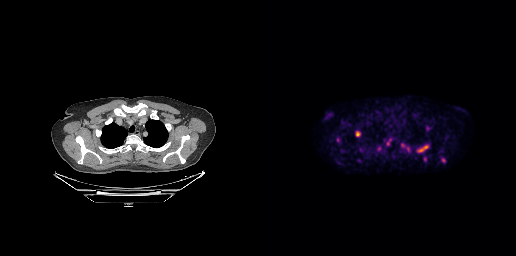
Coordinates are pixels of the whole 516×256 image, on the PET (right) panel. (showing 8 of 9 foci) PSMA-avid tumor lesion bounding boxes (x0, y0)-(x1, y1): (417, 145)-(428, 152) | (356, 131)-(360, 136) | (401, 143)-(404, 147). Small PSMA-avid foci (2 to 4 PET voxels across) near (center x, center y): (408, 148) | (443, 160) | (337, 140) | (387, 143) | (424, 159). Paired axial CT (left) and PSMA PET (right), 18F-PSMA tracer. Slice 244 of 299. PET matrix 256×256, 2.7 mm in-plane voxel size.